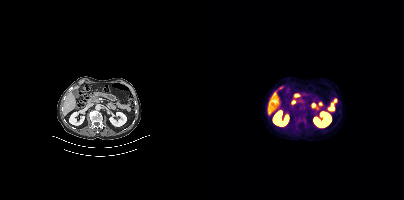
- Two-panel axial: CT | PSMA PET, 18F-PSMA tracer
- slice 214 of 442
Findings: This slice has no annotated PSMA-avid lesion.